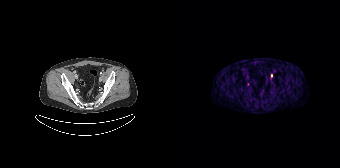
{"modality":"PSMA PET/CT","view":"axial","tracer":"68Ga","image_size":[340,168],"boxes_on":"pet_panel","coord_format":"x0,y0,x1,y1","lesion_bboxes":[],"small_foci_centers":[[247,84],[271,75]]}